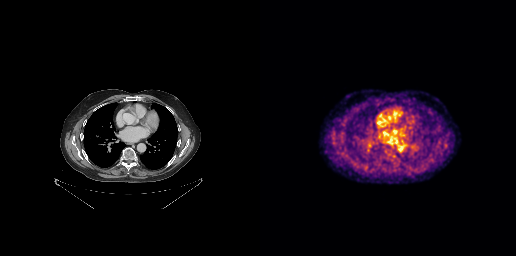
Findings: No PSMA-avid tumor lesions on this slice.
Technique: Paired axial CT (left) and PSMA PET (right), 18F-PSMA tracer. PET matrix 256×256, 2.7 mm in-plane voxel size.